Paired axial CT (left) and PSMA PET (right), 18F tracer. PET matrix 200×200, 4.1 mm in-plane voxel size.
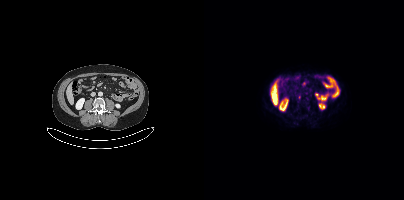
Coordinates are pixels of the whole 404×200 image, on the PET (right) panel. Small PSMA-avid foci (2 to 4 PET voxels across) near (center x, center y): (299, 96) / (306, 93).